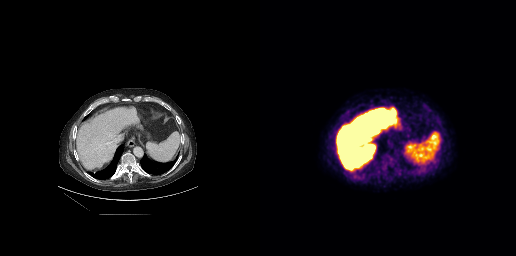
modality: PSMA PET/CT | tracer: [18F]PSMA-1007 | view: axial | PET matrix: 256×256
Coordinates are pixels of the whole 516×256 image, on the PET (right) panel. PSMA-avid tumor lesion bounding box (x1, y1, x2, y2): x1=381 y1=153 x2=396 y2=166.